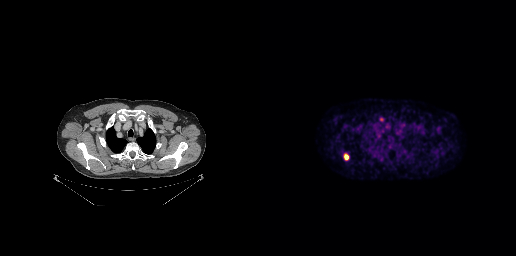
Left: CT. Right: PSMA PET, same axial level, 18F tracer. Slice position z = -211 mm. Coordinates are pixels of the whole 516×256 image, on the PET (right) panel. PSMA-avid tumor lesion bounding box (x0,y0,x1,y1): [344,154,348,160]. Small PSMA-avid focus (2 to 4 PET voxels across) near (center x, center y): (381, 119).